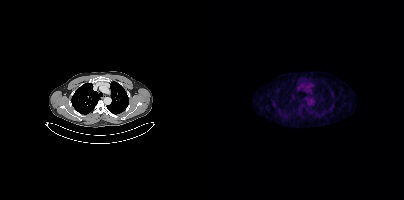
modality: PSMA PET/CT | tracer: [18F]PSMA-1007 | view: axial
No PSMA-avid tumor lesions on this slice.